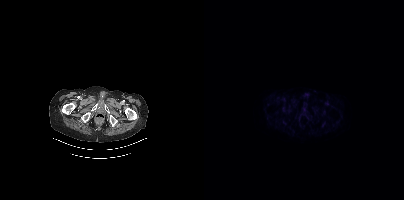
No tumor lesions annotated on this slice.